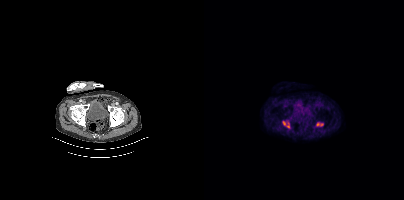
{"modality":"PSMA PET/CT","view":"axial","tracer":"18F-PSMA","image_size":[404,200],"boxes_on":"pet_panel","coord_format":"x0,y0,x1,y1","lesion_bboxes":[[316,122,323,126],[283,121,289,128]]}